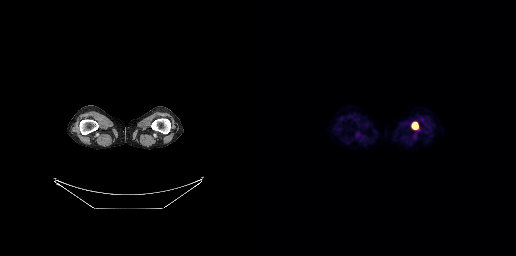
{"modality":"PSMA PET/CT","view":"axial","tracer":"18F","image_size":[516,256],"boxes_on":"pet_panel","coord_format":"x0,y0,x1,y1","lesion_bboxes":[[412,122,418,129]]}